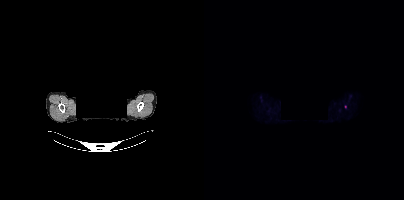
Technique: Two-panel axial: CT | PSMA PET, 18F tracer. PET matrix 200×200, 4.1 mm in-plane voxel size.
Note: Facial anatomy redacted by setting a rectangular region of the head to black.
Findings: Coordinates are pixels of the whole 404×200 image, on the PET (right) panel. Small PSMA-avid focus (2 to 4 PET voxels across) near (center x, center y): (345, 106).